Paired axial CT (left) and PSMA PET (right), [18F]PSMA-1007 tracer. Slice 128 of 389. PET matrix 200×200, 4.1 mm in-plane voxel size.
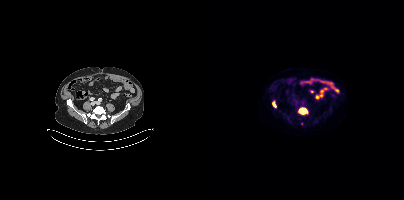
Coordinates are pixels of the whole 404×200 image, on the PET (right) panel. PSMA-avid tumor lesion bounding boxes (partial; 1 more focus not listed):
| # | x0 | y0 | x1 | y1 |
|---|---|---|---|---|
| 1 | 298 | 107 | 308 | 114 |
| 2 | 272 | 101 | 276 | 107 |